Left: CT. Right: PSMA PET, same axial level, 18F-PSMA tracer. Slice position z = -1510 mm.
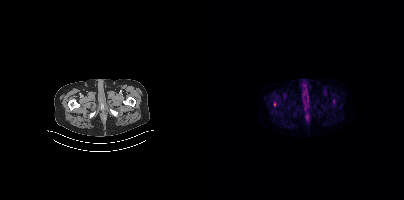
Coordinates are pixels of the whole 404×200 image, on the PET (right) panel. Small PSMA-avid foci (2 to 4 PET voxels across) near (center x, center y): (333, 101), (274, 104).